Technique: Left: CT. Right: PSMA PET, same axial level, [18F]PSMA-1007 tracer. PET matrix 200×200, 4.1 mm in-plane voxel size.
Note: A rectangular block over the head has been blanked out for de-identification.
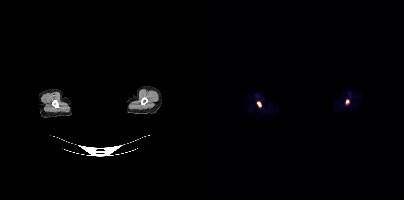
Findings: Coordinates are pixels of the whole 404×200 image, on the PET (right) panel. PSMA-avid tumor lesion bounding box (x0, y0)-(x1, y1): (257, 102)-(261, 106). Small PSMA-avid focus (2 to 4 PET voxels across) near (center x, center y): (347, 101).